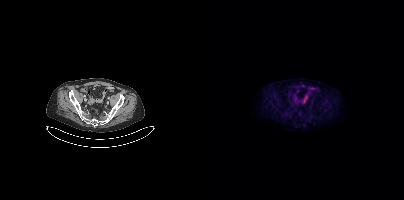
Two-panel axial: CT | PSMA PET, 18F-PSMA tracer. Slice 80 of 381. No PSMA-avid tumor lesions on this slice.